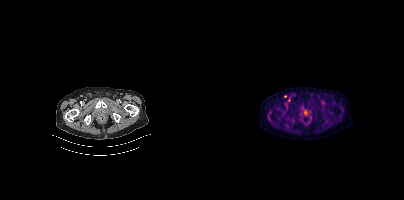
modality: PSMA PET/CT | tracer: 18F-PSMA | view: axial
Coordinates are pixels of the whole 404×200 image, on the PET (right) panel. (showing 1 of 2 foci) Small PSMA-avid focus (2 to 4 PET voxels across) near (center x, center y): (285, 96).